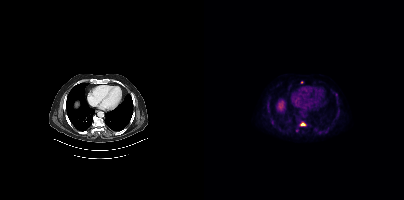
Coordinates are pixels of the whole 404×200 image, on the PET (right) panel. (showing 3 of 4 foci) PSMA-avid tumor lesion bounding box (x1, y1, x2, y2): x1=301 y1=123 x2=305 y2=125. Small PSMA-avid foci (2 to 4 PET voxels across) near (center x, center y): (336, 94); (296, 130).